Paired axial CT (left) and PSMA PET (right), 68Ga-PSMA tracer. Slice 69 of 165.
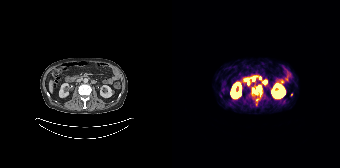
Coordinates are pixels of the whole 340×168 image, on the PET (right) panel. PSMA-avid tumor lesion bounding boxes:
| # | x0 | y0 | x1 | y1 |
|---|---|---|---|---|
| 1 | 263 | 80 | 267 | 84 |
| 2 | 258 | 85 | 261 | 89 |
Small PSMA-avid foci (2 to 4 PET voxels across) near (center x, center y): (252, 96); (260, 77); (254, 90); (260, 96); (253, 79); (248, 83).